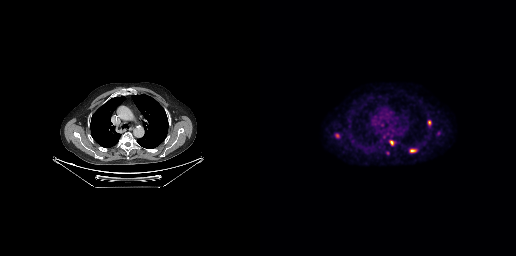
Coordinates are pixels of the whole 516×256 image, on the PET (right) panel. PSMA-avid tumor lesion bounding boxes:
| # | x0 | y0 | x1 | y1 |
|---|---|---|---|---|
| 1 | 410 | 149 | 416 | 152 |
| 2 | 389 | 140 | 393 | 145 |
| 3 | 428 | 120 | 431 | 125 |
| 4 | 335 | 134 | 339 | 137 |
Small PSMA-avid foci (2 to 4 PET voxels across) near (center x, center y): (387, 152); (438, 133).
Two-panel axial: CT | PSMA PET, 18F-PSMA tracer. Acquired on GE Discovery 690. Slice position z = -184 mm. PET matrix 256×256, 2.7 mm in-plane voxel size.